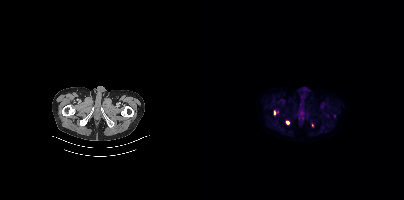
Coordinates are pixels of the whole 404×200 image, on the PET (right) panel. PSMA-avid tumor lesion bounding box (x0,y0,x1,y1): [274,110,276,115]. Small PSMA-avid foci (2 to 4 PET voxels across) near (center x, center y): (287, 122) (312, 125).